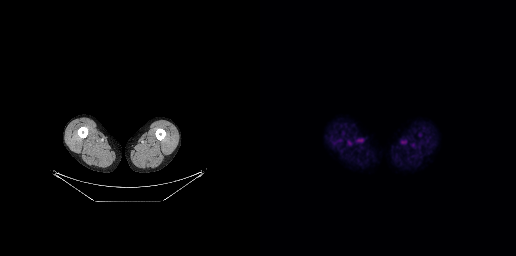
Negative for PSMA-avid disease on this slice.
modality: PSMA PET/CT | tracer: 18F | view: axial